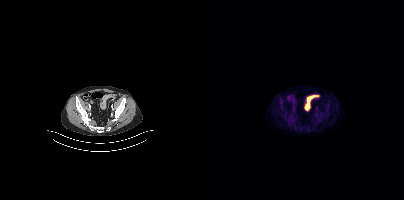
Findings: This slice has no annotated PSMA-avid lesion.
- Left: CT. Right: PSMA PET, same axial level, 18F tracer
- acquired on Siemens Biograph mCT Flow 20